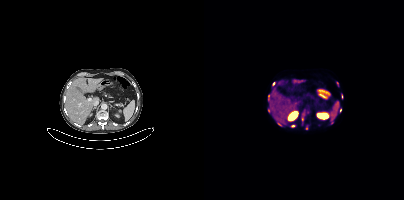
Coordinates are pixels of the whole 404×200 image, on the PET (right) panel. (showing 11 of 13 foci) Small PSMA-avid foci (2 to 4 PET voxels across) near (center x, center y): (279, 124); (292, 125); (306, 127); (273, 83); (269, 97); (340, 109); (303, 114); (332, 122); (268, 110); (302, 118); (318, 124).